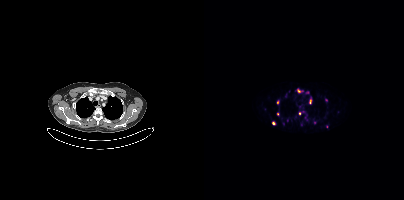
Coordinates are pixels of the whole 404×200 image, on the PET (right) panel. (showing 7 of 13 foci) Small PSMA-avid foci (2 to 4 PET voxels across) near (center x, center y): (307, 92); (277, 101); (310, 101); (273, 123); (326, 99); (299, 113); (298, 90).
modality: PSMA PET/CT | tracer: 68Ga | view: axial | PET matrix: 200×200